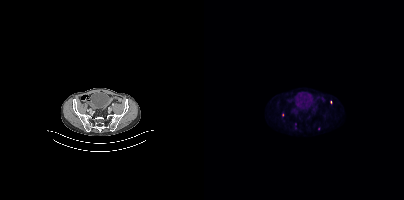
Left: CT. Right: PSMA PET, same axial level, 18F-PSMA tracer. Acquired on Siemens Biograph mCT Flow 20. PET matrix 200×200, 4.1 mm in-plane voxel size. Coordinates are pixels of the whole 404×200 image, on the PET (right) panel. (showing 2 of 3 foci) Small PSMA-avid foci (2 to 4 PET voxels across) near (center x, center y): (282, 114) / (318, 128).